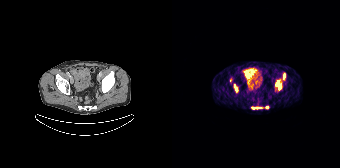
Coordinates are pixels of the whole 340×168 image, on the PET (right) panel. PSMA-avid tumor lesion bounding boxes (x1, y1, x2, y2): x1=275 y1=79 x2=281 y2=90; x1=234 y1=84 x2=238 y2=92; x1=251 y1=107 x2=262 y2=109; x1=283 y1=73 x2=285 y2=79. Small PSMA-avid foci (2 to 4 PET voxels across) near (center x, center y): (266, 107); (230, 80). Two-panel axial: CT | PSMA PET, 68Ga-PSMA tracer. Acquired on Siemens Biograph 64-4R TruePoint. Slice position z = -1154 mm.